- Two-panel axial: CT | PSMA PET, 18F-PSMA tracer
- PET matrix 200×200, 4.1 mm in-plane voxel size
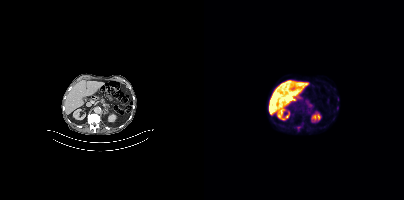
Findings: Coordinates are pixels of the whole 404×200 image, on the PET (right) panel. (showing 1 of 2 foci) Small PSMA-avid focus (2 to 4 PET voxels across) near (center x, center y): (298, 127).